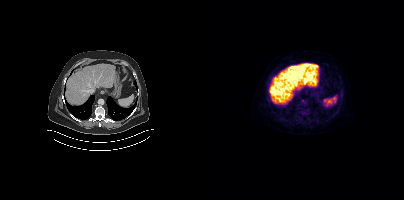
Coordinates are pixels of the whole 404×200 image, on the PET (right) panel. PSMA-avid tumor lesion bounding box (x0, y0)-(x1, y1): (338, 94)-(343, 99).